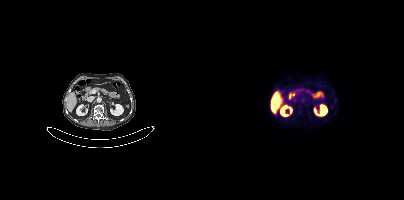
{"modality":"PSMA PET/CT","view":"axial","tracer":"18F","image_size":[404,200],"boxes_on":"pet_panel","coord_format":"x0,y0,x1,y1","psma_avid_lesions":false}